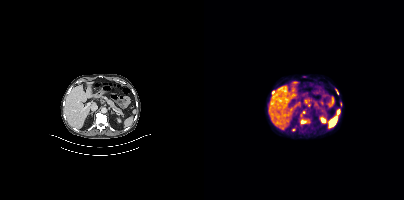
Coordinates are pixels of the whole 404×200 image, on the PET (right) panel. (showing 5 of 6 foci) PSMA-avid tumor lesion bounding boxes (x0,y0,x1,y1): [300,115,310,124] [336,89,338,94]. Small PSMA-avid foci (2 to 4 PET voxels across) near (center x, center y): (303, 112) (273, 92) (293, 129).